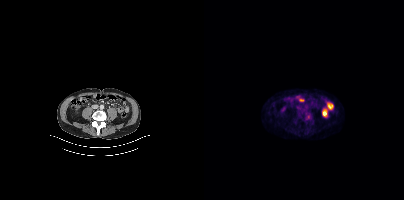
Findings: Coordinates are pixels of the whole 404×200 image, on the PET (right) panel. Small PSMA-avid focus (2 to 4 PET voxels across) near (center x, center y): (307, 116).
- Paired axial CT (left) and PSMA PET (right), 18F-PSMA tracer